Paired axial CT (left) and PSMA PET (right), 18F tracer. PET matrix 200×200, 4.1 mm in-plane voxel size.
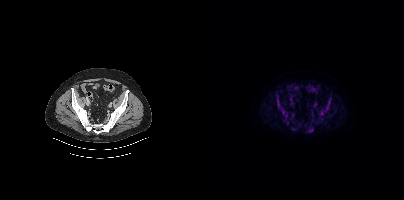
Coordinates are pixels of the whole 404×200 image, on the PET (right) panel. PSMA-avid tumor lesion bounding boxes:
| # | x0 | y0 | x1 | y1 |
|---|---|---|---|---|
| 1 | 280 | 108 | 288 | 121 |
| 2 | 308 | 126 | 313 | 132 |
| 3 | 322 | 108 | 328 | 112 |
| 4 | 276 | 97 | 279 | 103 |
| 5 | 309 | 118 | 314 | 122 |
| 6 | 327 | 102 | 330 | 106 |
| 7 | 292 | 128 | 296 | 130 |
Small PSMA-avid foci (2 to 4 PET voxels across) near (center x, center y): (329, 98); (293, 123).